modality: PSMA PET/CT | tracer: [18F]PSMA-1007 | view: axial
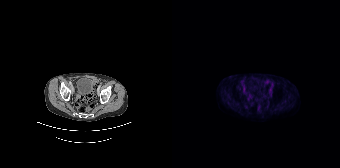
No PSMA-avid tumor lesions on this slice.